Technique: Left: CT. Right: PSMA PET, same axial level, 18F-PSMA tracer. slice 187 of 429.
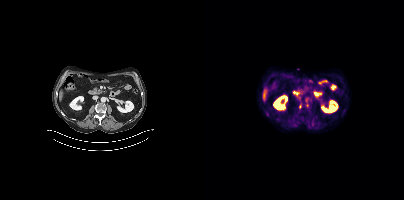
Findings: Coordinates are pixels of the whole 404×200 image, on the PET (right) panel. Small PSMA-avid foci (2 to 4 PET voxels across) near (center x, center y): (300, 106) / (307, 105).